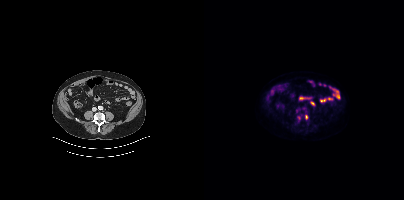
Left: CT. Right: PSMA PET, same axial level, 18F tracer. Acquired on Siemens Biograph mCT Flow 20. Slice position z = -624 mm. PET matrix 200×200, 4.1 mm in-plane voxel size. Coordinates are pixels of the whole 404×200 image, on the PET (right) panel. Small PSMA-avid focus (2 to 4 PET voxels across) near (center x, center y): (306, 117).